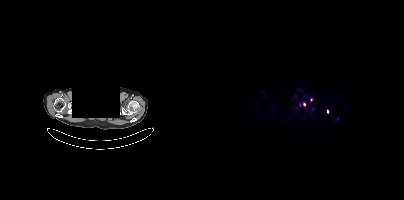
Left: CT. Right: PSMA PET, same axial level, [68Ga]Ga-PSMA-11 tracer. Acquired on Siemens Biograph mCT Flow 20. PET matrix 200×200, 4.1 mm in-plane voxel size. Any black rectangle over the head is a privacy mask, not anatomy. Coordinates are pixels of the whole 404×200 image, on the PET (right) panel. Small PSMA-avid foci (2 to 4 PET voxels across) near (center x, center y): (304, 104) | (299, 105) | (327, 111) | (311, 99).